modality: PSMA PET/CT | tracer: [18F]PSMA-1007 | view: axial | PET matrix: 168×168
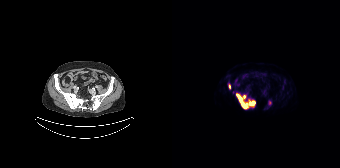
Coordinates are pixels of the whole 340×168 image, on the PET (right) panel. PSMA-avid tumor lesion bounding box (x0,y0,x1,y1): [236,93,255,109]. Small PSMA-avid foci (2 to 4 PET voxels across) near (center x, center y): (229, 86) (269, 102).